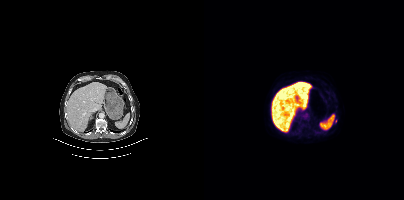
modality: PSMA PET/CT | tracer: 18F-PSMA | view: axial
Coordinates are pixels of the whole 404×200 image, on the PET (right) panel. Small PSMA-avid focus (2 to 4 PET voxels across) near (center x, center y): (335, 121).